modality: PSMA PET/CT | tracer: 18F | view: axial | PET matrix: 200×200
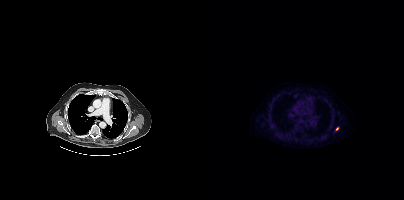
Coordinates are pixels of the whole 404×200 image, on the PET (right) panel. Small PSMA-avid focus (2 to 4 PET voxels across) near (center x, center y): (337, 128).